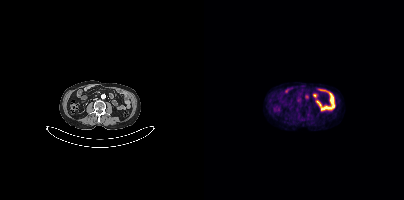
{"image_size":[404,200],"boxes_on":"pet_panel","coord_format":"x0,y0,x1,y1","psma_avid_lesions":false,"modality":"PSMA PET/CT","view":"axial","tracer":"18F"}